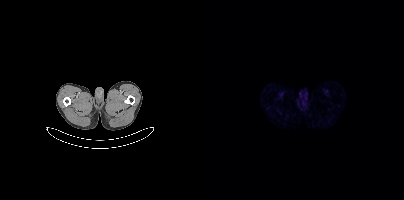
No tumor lesions annotated on this slice.
modality: PSMA PET/CT | tracer: 68Ga | view: axial | PET matrix: 200×200